modality: PSMA PET/CT | tracer: 18F | view: axial | PET matrix: 200×200
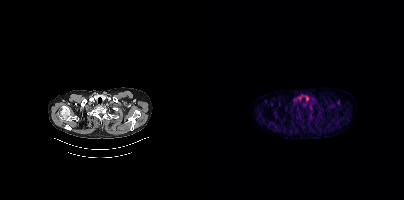
No tumor lesions annotated on this slice.